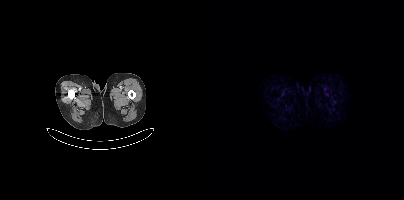
No PSMA-avid tumor lesions on this slice.